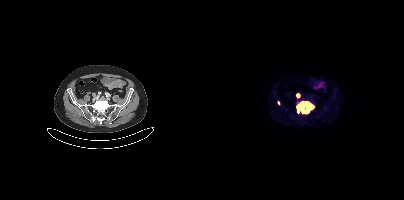
Coordinates are pixels of the whole 404×200 image, on the PET (right) panel. PSMA-avid tumor lesion bounding box (x0,y0,x1,y1): [297,102,313,113]. Small PSMA-avid foci (2 to 4 PET voxels across) near (center x, center y): (298, 95) (278, 103).